modality: PSMA PET/CT | tracer: [18F]PSMA-1007 | view: axial | PET matrix: 200×200 | redaction: facial region redacted
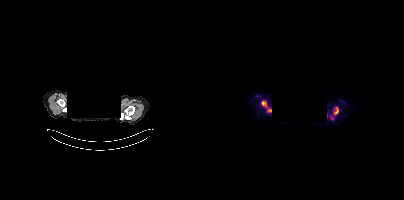
Coordinates are pixels of the whole 404×200 image, on the PET (right) panel. PSMA-avid tumor lesion bounding boxes (x0,y0,x1,y1): [334,107,338,114] [262,101,266,107] [267,109,271,111]. Small PSMA-avid focus (2 to 4 PET voxels across) near (center x, center y): (332, 118).